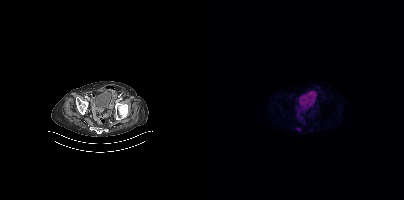
modality: PSMA PET/CT | tracer: [18F]PSMA-1007 | view: axial | PET matrix: 200×200
Coordinates are pixels of the whole 404×200 image, on the PET (right) panel. Small PSMA-avid foci (2 to 4 PET voxels across) near (center x, center y): (298, 129) / (311, 130).